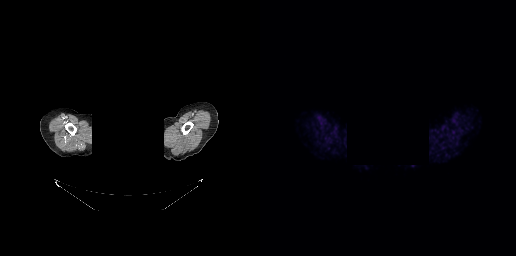
{"modality":"PSMA PET/CT","view":"axial","tracer":"[68Ga]Ga-PSMA-11","image_size":[516,256],"boxes_on":"pet_panel","coord_format":"x0,y0,x1,y1","psma_avid_lesions":false,"redaction":"face masked with black rectangle"}